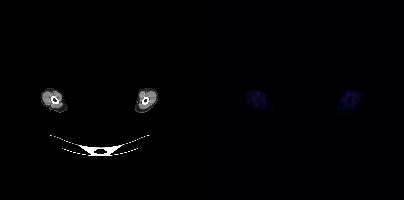
Findings: Negative for PSMA-avid disease on this slice.
Technique: Paired axial CT (left) and PSMA PET (right), 18F-PSMA tracer. acquired on Siemens Biograph mCT Flow 20. slice position z = -314 mm. PET matrix 200×200, 4.1 mm in-plane voxel size.
Note: Face de-identified by blanking a block of the head.